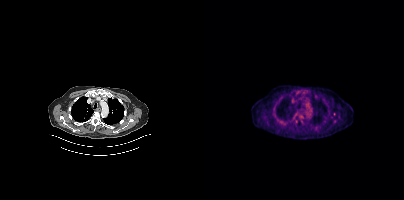
Only PSMA-avid lesion pieces thinner than 2 PET voxels on this slice (not listed). Paired axial CT (left) and PSMA PET (right), [18F]PSMA-1007 tracer. Acquired on Siemens Biograph mCT Flow 20.